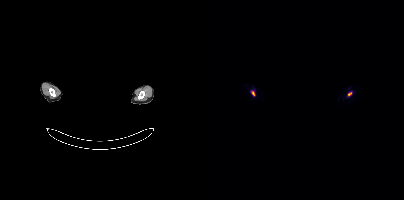
Coordinates are pixels of the whole 404×200 image, on the PET (right) panel. Small PSMA-avid foci (2 to 4 PET voxels across) near (center x, center y): (349, 93); (253, 93).
modality: PSMA PET/CT | tracer: [68Ga]Ga-PSMA-11 | view: axial | deidentification: head region blacked out before release